Technique: Paired axial CT (left) and PSMA PET (right), 68Ga-PSMA tracer. acquired on Siemens Biograph 64-4R TruePoint. slice position z = -448 mm.
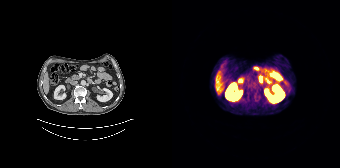
Findings: No PSMA-avid tumor lesions on this slice.